Technique: Paired axial CT (left) and PSMA PET (right), [18F]PSMA-1007 tracer. slice position z = -188 mm.
Note: De-identified by setting a box covering the face to black before release.
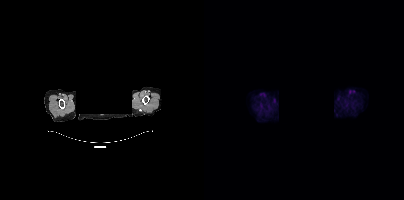
Findings: No tumor lesions annotated on this slice.